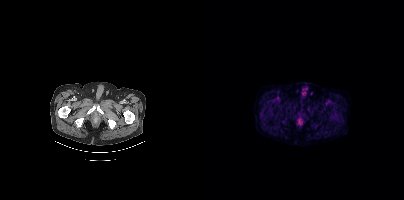
No tumor lesions annotated on this slice.